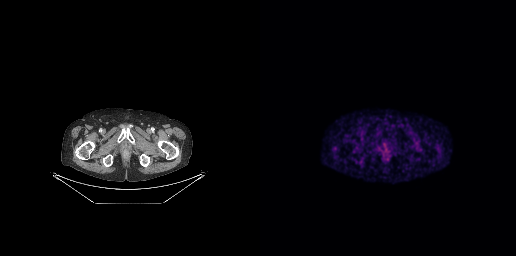
Findings: This slice has no annotated PSMA-avid lesion.
- Left: CT. Right: PSMA PET, same axial level, [68Ga]Ga-PSMA-11 tracer
- slice position z = -824 mm
- PET matrix 256×256, 2.7 mm in-plane voxel size